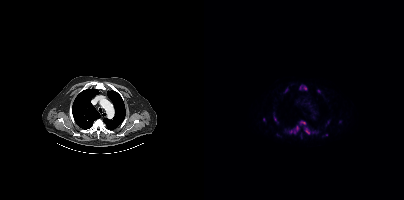
modality: PSMA PET/CT | tracer: 18F | view: axial
Coordinates are pixels of the whole 404×200 image, on the PET (right) panel. (showing 9 of 15 foci) PSMA-avid tumor lesion bounding boxes (x1, y1, x2, y2): x1=287 y1=120 x2=306 y2=134 | x1=303 y1=127 x2=310 y2=133 | x1=299 y1=85 x2=307 y2=90 | x1=274 y1=116 x2=278 y2=122. Small PSMA-avid foci (2 to 4 PET voxels across) near (center x, center y): (264, 119) | (315, 132) | (318, 91) | (326, 134) | (277, 134).